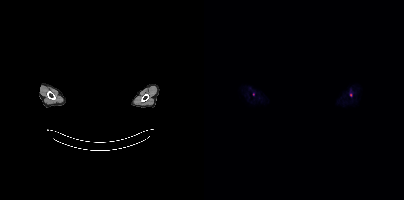
Technique: Paired axial CT (left) and PSMA PET (right), [18F]PSMA-1007 tracer. PET matrix 200×200, 4.1 mm in-plane voxel size.
Note: Any black rectangle over the head is a privacy mask, not anatomy.
Findings: Coordinates are pixels of the whole 404×200 image, on the PET (right) panel. Small PSMA-avid foci (2 to 4 PET voxels across) near (center x, center y): (253, 94); (350, 94).